modality: PSMA PET/CT | tracer: 18F-PSMA | view: axial
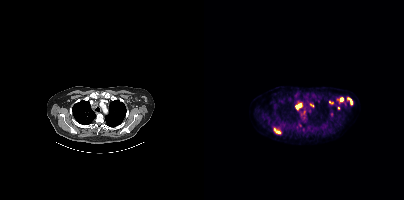
Coordinates are pixels of the whole 404×200 image, on the PET (right) panel. (showing 12 of 15 foci) PSMA-avid tumor lesion bounding boxes (x0,y0,x1,y1): [296,103,302,109] [273,128,280,133] [337,98,343,101] [348,98,352,104] [329,101,333,104] [302,109,305,113]. Small PSMA-avid foci (2 to 4 PET voxels across) near (center x, center y): (306, 94) (311, 105) (332, 113) (284, 124) (338, 108) (296, 126).